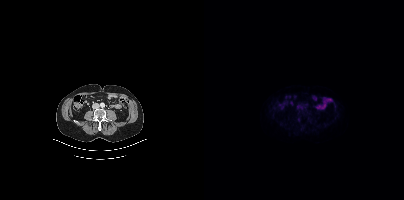
{"modality":"PSMA PET/CT","view":"axial","tracer":"18F","image_size":[404,200],"boxes_on":"pet_panel","coord_format":"x0,y0,x1,y1","psma_avid_lesions":false}